modality: PSMA PET/CT | tracer: 18F | view: axial | PET matrix: 200×200
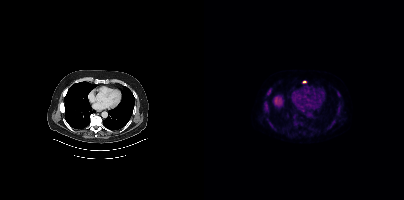
Coordinates are pixels of the whole 404×200 image, on the PET (right) panel. (showing 10 of 12 foci) PSMA-avid tumor lesion bounding boxes (x0,y0,x1,y1): [264,104,268,113] [267,88,271,95] [295,121,302,125] [337,91,340,96] [331,121,335,124] [268,120,270,124]. Small PSMA-avid foci (2 to 4 PET voxels across) near (center x, center y): (337, 112) (339, 106) (273, 126) (304, 81).